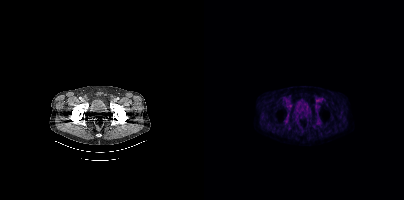
Negative for PSMA-avid disease on this slice.
modality: PSMA PET/CT | tracer: [18F]PSMA-1007 | view: axial